A rectangular block over the head has been blanked out for de-identification. Two-panel axial: CT | PSMA PET, 18F-PSMA tracer. Acquired on Siemens Biograph mCT Flow 20. Slice 347 of 381.
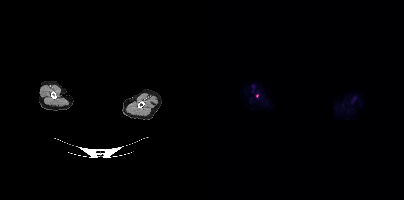
Coordinates are pixels of the whole 404×200 image, on the PET (right) panel. Small PSMA-avid focus (2 to 4 PET voxels across) near (center x, center y): (257, 96).